- Two-panel axial: CT | PSMA PET, 18F-PSMA tracer
- acquired on Siemens Biograph mCT Flow 20
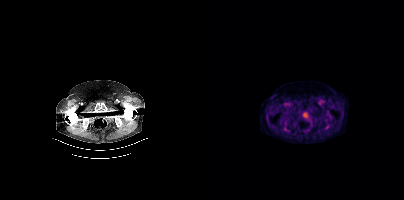
Findings: This slice has no annotated PSMA-avid lesion.